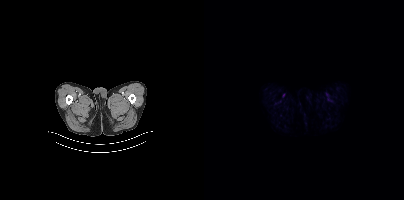
This slice has no annotated PSMA-avid lesion. Left: CT. Right: PSMA PET, same axial level, 18F-PSMA tracer. Slice position z = -1516 mm. PET matrix 200×200, 4.1 mm in-plane voxel size.